modality: PSMA PET/CT | tracer: 18F-PSMA | view: axial | PET matrix: 200×200
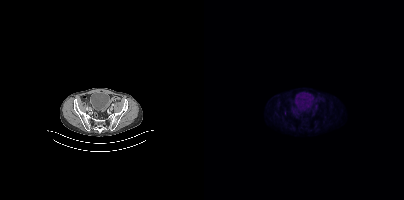
No PSMA-avid tumor lesions on this slice.